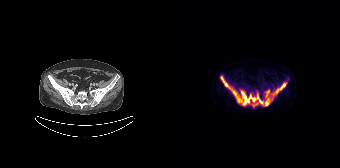
Paired axial CT (left) and PSMA PET (right), 18F-PSMA tracer. PET matrix 168×168, 4.1 mm in-plane voxel size. Coordinates are pixels of the whole 340×168 image, on the PET (right) panel. PSMA-avid tumor lesion bounding box (x0, y0)-(x1, y1): (220, 76)-(286, 106).